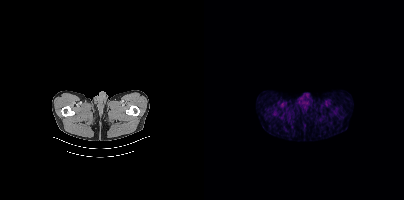
Negative for PSMA-avid disease on this slice.